Two-panel axial: CT | PSMA PET, 68Ga tracer. Acquired on GE Discovery 690. PET matrix 256×256, 2.7 mm in-plane voxel size.
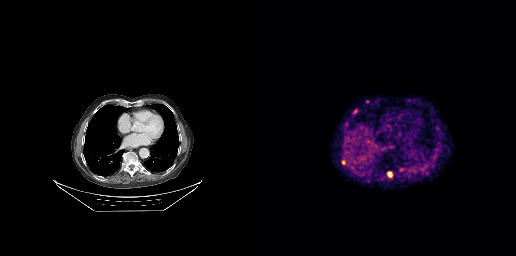
Coordinates are pixels of the whole 516×256 image, on the PET (right) panel. (showing 5 of 6 foci) PSMA-avid tumor lesion bounding boxes (x0, y0)-(x1, y1): (387, 172)-(392, 177) / (353, 109)-(358, 113) / (342, 160)-(345, 164) / (436, 126)-(439, 130). Small PSMA-avid focus (2 to 4 PET voxels across) near (center x, center y): (367, 101).